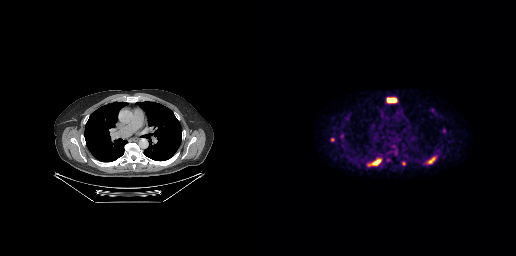
Left: CT. Right: PSMA PET, same axial level, 18F tracer. PET matrix 256×256, 2.7 mm in-plane voxel size. Coordinates are pixels of the whole 516×256 image, on the PET (right) panel. PSMA-avid tumor lesion bounding boxes (x1, y1, x2, y2): x1=386 y1=97 x2=397 y2=103 / x1=426 y1=156 x2=436 y2=164 / x1=369 y1=159 x2=380 y2=165. Small PSMA-avid foci (2 to 4 PET voxels across) near (center x, center y): (332, 139) / (403, 163).